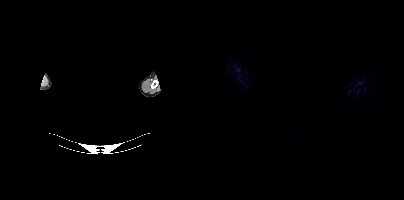
De-identified by setting a box covering the face to black before release. Paired axial CT (left) and PSMA PET (right), [18F]PSMA-1007 tracer. Slice 464 of 466. PET matrix 200×200, 4.1 mm in-plane voxel size. No PSMA-avid tumor lesions on this slice.